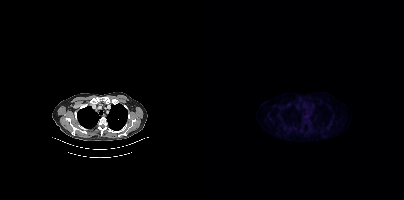
{"modality":"PSMA PET/CT","view":"axial","tracer":"[18F]PSMA-1007","image_size":[404,200],"boxes_on":"pet_panel","coord_format":"x0,y0,x1,y1","psma_avid_lesions":false}